Two-panel axial: CT | PSMA PET, [18F]PSMA-1007 tracer. Slice position z = -1018 mm. PET matrix 200×200, 4.1 mm in-plane voxel size.
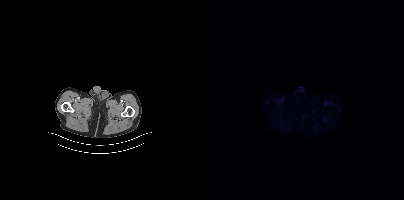
Negative for PSMA-avid disease on this slice.